deidentification: facial region redacted | modality: PSMA PET/CT | tracer: 18F-PSMA | view: axial
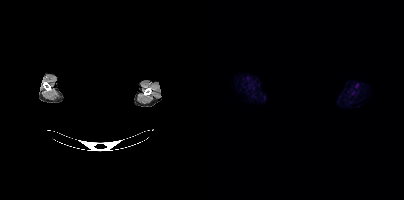
Negative for PSMA-avid disease on this slice.